Left: CT. Right: PSMA PET, same axial level, 18F tracer. Slice position z = -1288 mm. PET matrix 200×200, 4.1 mm in-plane voxel size.
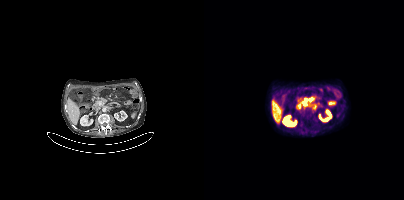
Coordinates are pixels of the whole 404×200 image, on the PET (right) panel. PSMA-avid tumor lesion bounding boxes (partial; 2 more foci not listed):
| # | x0 | y0 | x1 | y1 |
|---|---|---|---|---|
| 1 | 301 | 97 | 314 | 105 |